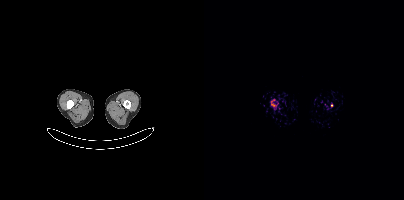
Only PSMA-avid lesion pieces thinner than 2 PET voxels on this slice (not listed). Two-panel axial: CT | PSMA PET, 68Ga tracer. Acquired on Siemens Biograph mCT Flow 20. Slice 1 of 393.